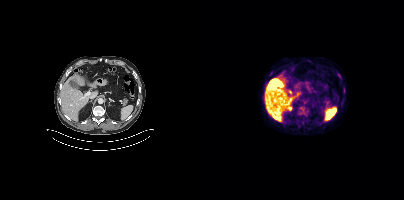
No PSMA-avid tumor lesions on this slice.